- Paired axial CT (left) and PSMA PET (right), 18F tracer
- PET matrix 200×200, 4.1 mm in-plane voxel size
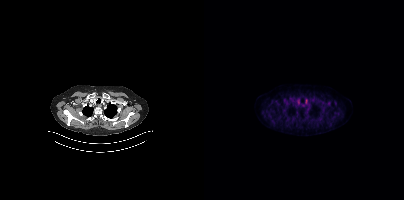
Findings: Negative for PSMA-avid disease on this slice.